A rectangle over the head was blacked out to remove identifiable facial features.
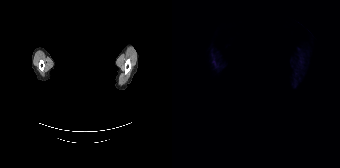
Negative for PSMA-avid disease on this slice.